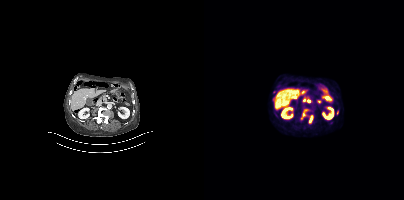
Coordinates are pixels of the whole 404×200 image, on the PET (right) panel. PSMA-avid tumor lesion bounding boxes (partial; 1 more focus not listed):
| # | x0 | y0 | x1 | y1 |
|---|---|---|---|---|
| 1 | 301 | 109 | 307 | 119 |
| 2 | 309 | 115 | 313 | 123 |
| 3 | 274 | 109 | 276 | 116 |
Two-panel axial: CT | PSMA PET, [18F]PSMA-1007 tracer.